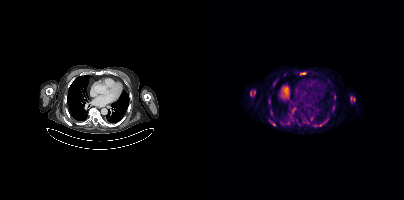
Two-panel axial: CT | PSMA PET, [18F]PSMA-1007 tracer. Slice 278 of 401. Coordinates are pixels of the whole 404×200 image, on the PET (right) panel. PSMA-avid tumor lesion bounding boxes (x0, y0)-(x1, y1): (250, 90)-(255, 96); (350, 96)-(355, 102); (318, 122)-(324, 126); (300, 72)-(306, 74); (270, 121)-(275, 125); (334, 93)-(335, 98). Small PSMA-avid foci (2 to 4 PET voxels across) near (center x, center y): (327, 119); (269, 102).